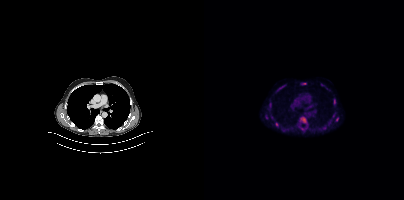
Findings: Coordinates are pixels of the whole 404×200 image, on the PET (right) panel. PSMA-avid tumor lesion bounding boxes (x0, y0)-(x1, y1): (301, 82)-(306, 85) / (336, 117)-(338, 121). Small PSMA-avid foci (2 to 4 PET voxels across) near (center x, center y): (270, 104) / (333, 115) / (329, 122) / (334, 103) / (275, 123) / (277, 89).
Technique: Paired axial CT (left) and PSMA PET (right), [18F]PSMA-1007 tracer. slice position z = -330 mm. PET matrix 200×200, 4.1 mm in-plane voxel size.